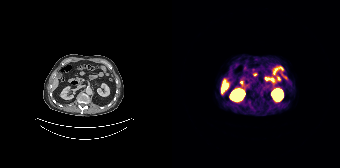
Technique: Two-panel axial: CT | PSMA PET, [68Ga]Ga-PSMA-11 tracer. acquired on Siemens Biograph 64-4R TruePoint.
Findings: No PSMA-avid tumor lesions on this slice.